A rectangle over the head was blacked out to remove identifiable facial features.
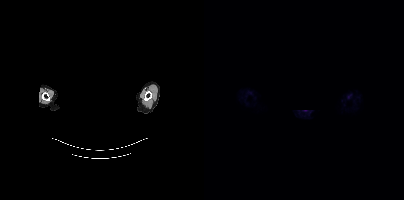
Negative for PSMA-avid disease on this slice.